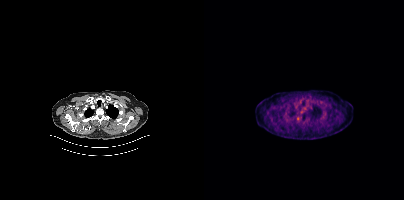
No PSMA-avid tumor lesions on this slice.